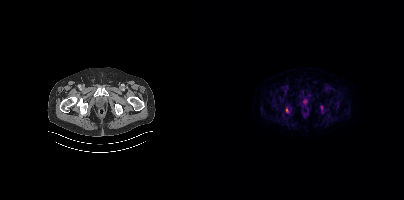
- Two-panel axial: CT | PSMA PET, 18F tracer
- slice 64 of 454
Findings: Coordinates are pixels of the whole 404×200 image, on the PET (right) panel. Small PSMA-avid foci (2 to 4 PET voxels across) near (center x, center y): (321, 107) / (286, 109).